Technique: Two-panel axial: CT | PSMA PET, 18F-PSMA tracer. acquired on Siemens Biograph mCT Flow 20. PET matrix 200×200, 4.1 mm in-plane voxel size.
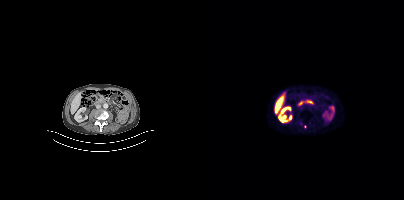
Findings: Only PSMA-avid lesion pieces thinner than 2 PET voxels on this slice (not listed).